Technique: Two-panel axial: CT | PSMA PET, [18F]PSMA-1007 tracer. acquired on Siemens Biograph mCT Flow 20. slice position z = -744 mm. PET matrix 200×200, 4.1 mm in-plane voxel size.
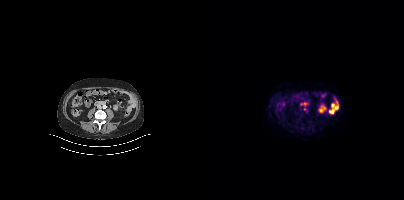
Findings: Coordinates are pixels of the whole 404×200 image, on the PET (right) panel. Small PSMA-avid focus (2 to 4 PET voxels across) near (center x, center y): (304, 108).